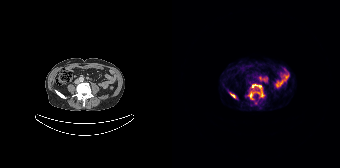
Coordinates are pixels of the whole 340×168 image, on the PET (right) panel. PSMA-avid tumor lesion bounding box (x1, y1, x2, y2): x1=252 y1=84 x2=259 y2=87. Small PSMA-avid foci (2 to 4 PET voxels across) near (center x, center y): (233, 96) / (250, 95).